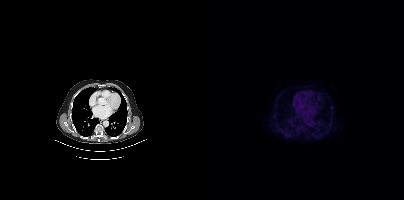
Left: CT. Right: PSMA PET, same axial level, [18F]PSMA-1007 tracer. PET matrix 200×200, 4.1 mm in-plane voxel size. Only PSMA-avid lesion pieces thinner than 2 PET voxels on this slice (not listed).